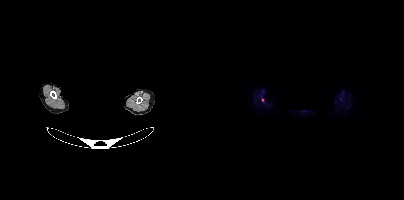
modality: PSMA PET/CT | tracer: [18F]PSMA-1007 | view: axial | de-identification: head region blanked (face removed)
Coordinates are pixels of the whole 404×200 image, on the PET (right) panel. Small PSMA-avid focus (2 to 4 PET voxels across) near (center x, center y): (262, 100).